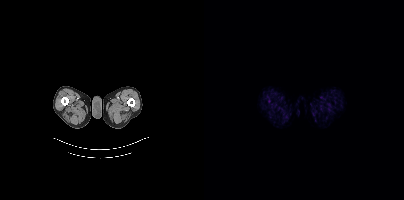
Paired axial CT (left) and PSMA PET (right), [18F]PSMA-1007 tracer. Slice position z = -1700 mm. PET matrix 200×200, 4.1 mm in-plane voxel size. Negative for PSMA-avid disease on this slice.